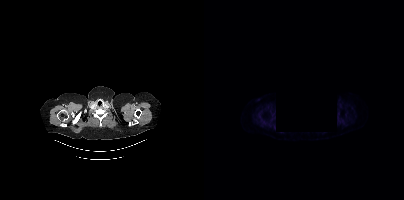
{"modality":"PSMA PET/CT","view":"axial","tracer":"[18F]PSMA-1007","image_size":[404,200],"boxes_on":"pet_panel","coord_format":"x0,y0,x1,y1","de-identification":"rectangular block set to black","psma_avid_lesions":false}